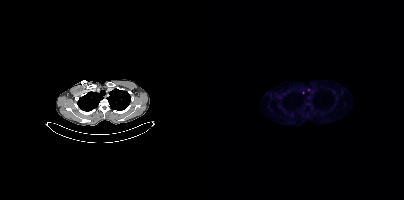
{"modality":"PSMA PET/CT","view":"axial","tracer":"18F","image_size":[404,200],"boxes_on":"pet_panel","coord_format":"x0,y0,x1,y1","lesion_bboxes":[],"small_foci_centers":[[303,92],[308,89]]}